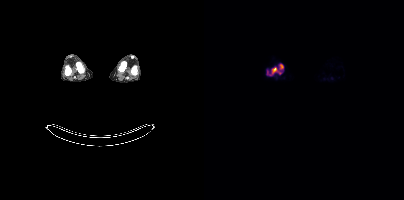
Coordinates are pixels of the whole 404×200 image, on the PET (right) panel. Small PSMA-avid foci (2 to 4 PET voxels across) near (center x, center y): (274, 69) / (282, 66).